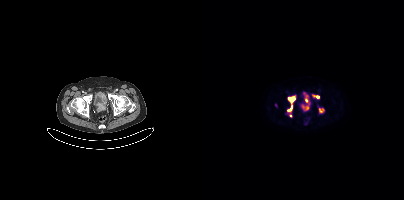
Technique: Two-panel axial: CT | PSMA PET, 18F-PSMA tracer.
Findings: Coordinates are pixels of the whole 404×200 image, on the PET (right) panel. PSMA-avid tumor lesion bounding boxes (x0, y0)-(x1, y1): (302, 94)-(309, 110); (288, 95)-(296, 103); (287, 105)-(292, 111); (314, 96)-(319, 98); (319, 109)-(323, 111). Small PSMA-avid foci (2 to 4 PET voxels across) near (center x, center y): (276, 105); (290, 115).